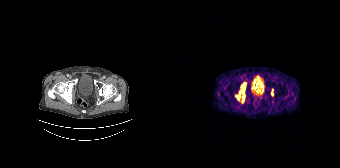
{"modality":"PSMA PET/CT","view":"axial","tracer":"[68Ga]Ga-PSMA-11","image_size":[340,168],"boxes_on":"pet_panel","coord_format":"x0,y0,x1,y1","lesion_bboxes":[[241,83,245,102],[271,89,273,95]],"small_foci_centers":[[238,97]]}